Technique: Two-panel axial: CT | PSMA PET, 18F-PSMA tracer. slice position z = -1142 mm.
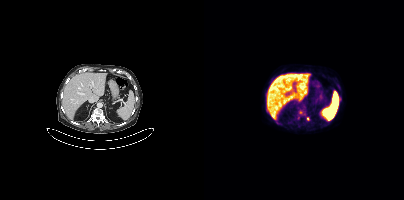
Findings: Coordinates are pixels of the whole 404×200 image, on the PET (right) panel. (showing 3 of 4 foci) PSMA-avid tumor lesion bounding box (x0,y0,x1,y1): [298,111,302,113]. Small PSMA-avid foci (2 to 4 PET voxels across) near (center x, center y): (339, 99) (307, 118).